modality: PSMA PET/CT | tracer: 18F | view: axial
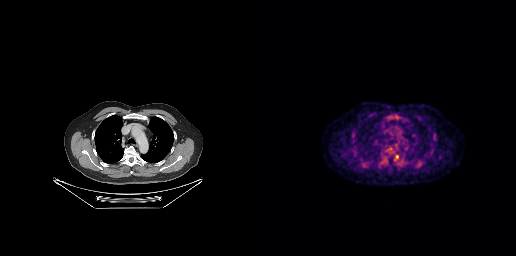
Coordinates are pixels of the whole 516×256 image, on the PET (right) panel. PSMA-avid tumor lesion bounding box (x1, y1, x2, y2): x1=395 y1=155 x2=398 y2=159.